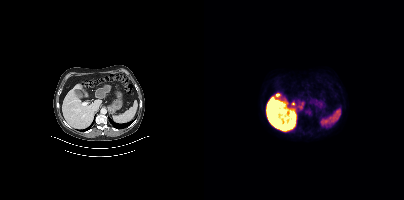
No PSMA-avid tumor lesions on this slice. Left: CT. Right: PSMA PET, same axial level, [18F]PSMA-1007 tracer. PET matrix 200×200, 4.1 mm in-plane voxel size.